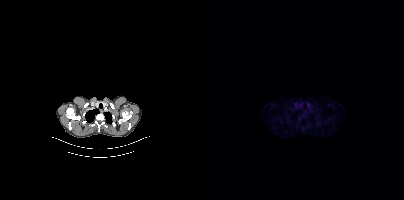
{"modality":"PSMA PET/CT","view":"axial","tracer":"18F-PSMA","image_size":[404,200],"boxes_on":"pet_panel","coord_format":"x0,y0,x1,y1","psma_avid_lesions":false}